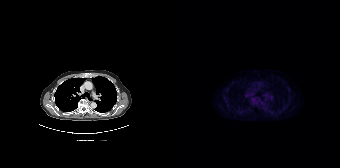
Negative for PSMA-avid disease on this slice. Left: CT. Right: PSMA PET, same axial level, [18F]PSMA-1007 tracer. Acquired on Siemens Biograph 64-4R TruePoint. PET matrix 168×168, 4.1 mm in-plane voxel size.